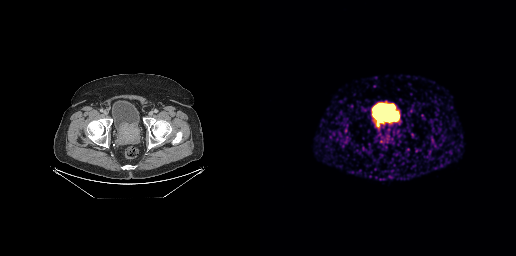
- Paired axial CT (left) and PSMA PET (right), 68Ga-PSMA tracer
- PET matrix 256×256, 2.7 mm in-plane voxel size
Findings: Coordinates are pixels of the whole 516×256 image, on the PET (right) panel. PSMA-avid tumor lesion bounding box (x0,y0,x1,y1): [379,133,389,141].